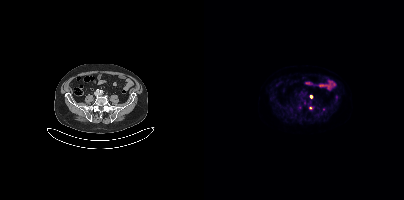
Findings: Coordinates are pixels of the whole 404×200 image, on the PET (right) panel. Small PSMA-avid focus (2 to 4 PET voxels across) near (center x, center y): (311, 96).
- Left: CT. Right: PSMA PET, same axial level, [18F]PSMA-1007 tracer
- slice position z = -811 mm
- PET matrix 200×200, 4.1 mm in-plane voxel size